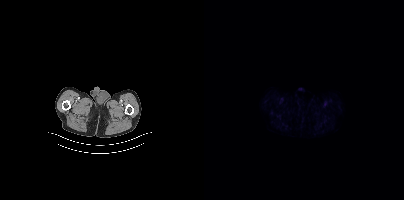
Negative for PSMA-avid disease on this slice. Two-panel axial: CT | PSMA PET, 18F-PSMA tracer. PET matrix 200×200, 4.1 mm in-plane voxel size.